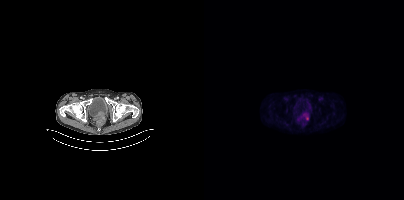
Coordinates are pixels of the whole 404×200 image, on the PET (right) panel. PSMA-avid tumor lesion bounding box (x1, y1, x2, y2): x1=301 y1=112 x2=308 y2=120. Small PSMA-avid focus (2 to 4 PET voxels across) near (center x, center y): (298, 119).
modality: PSMA PET/CT | tracer: 18F | view: axial